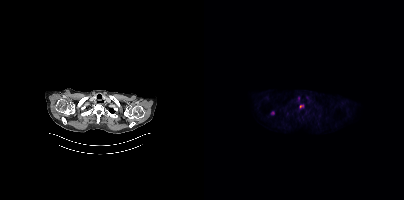
Left: CT. Right: PSMA PET, same axial level, 18F tracer. Acquired on Siemens Biograph mCT Flow 20. Slice 350 of 421. PET matrix 200×200, 4.1 mm in-plane voxel size. Coordinates are pixels of the whole 404×200 image, on the PET (right) panel. Small PSMA-avid foci (2 to 4 PET voxels across) near (center x, center y): (301, 106); (272, 113).